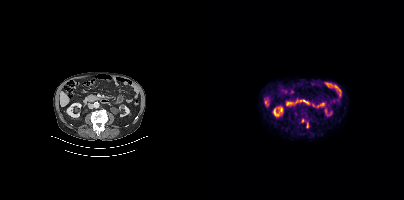
Findings: Coordinates are pixels of the whole 404×200 image, on the PET (right) panel. PSMA-avid tumor lesion bounding box (x0,y0,x1,y1): [307,123,308,127]. Small PSMA-avid focus (2 to 4 PET voxels across) near (center x, center y): (302, 120).
Technique: Left: CT. Right: PSMA PET, same axial level, 18F-PSMA tracer. slice position z = -1320 mm.